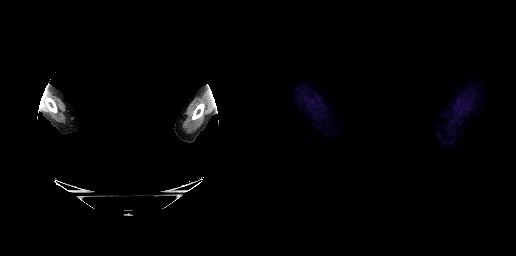
Findings: This slice has no annotated PSMA-avid lesion.
- Two-panel axial: CT | PSMA PET, 18F tracer
- acquired on GE Discovery 690
- slice 252 of 263
- a rectangular block over the head has been blanked out for de-identification